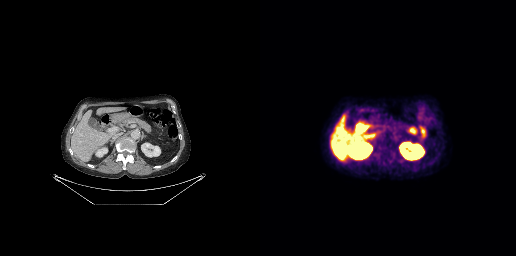
Findings: This slice has no annotated PSMA-avid lesion.
- Paired axial CT (left) and PSMA PET (right), [18F]PSMA-1007 tracer
- slice position z = -578 mm